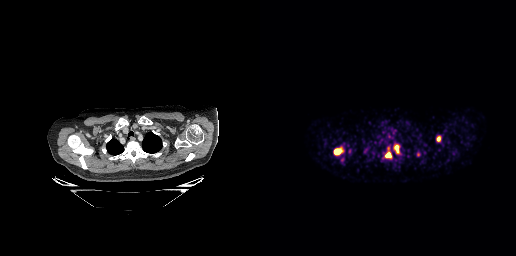
Technique: Left: CT. Right: PSMA PET, same axial level, 68Ga-PSMA tracer. acquired on GE Discovery 690. PET matrix 256×256, 2.7 mm in-plane voxel size.
Findings: Coordinates are pixels of the whole 516×256 image, on the PET (right) panel. PSMA-avid tumor lesion bounding boxes (x0,y0,x1,y1): [334,147,343,155], [385,152,391,157], [394,145,398,152], [417,152,419,156]. Small PSMA-avid focus (2 to 4 PET voxels across) near (center x, center y): (438, 139).